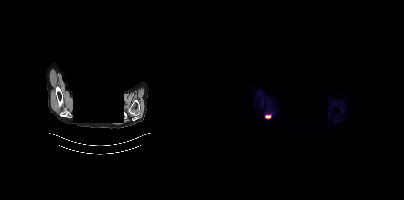
An anonymization step blacked out a rectangle over the head in this scan.
Coordinates are pixels of the whole 404×200 image, on the PET (right) panel. PSMA-avid tumor lesion bounding box (x0, y0)-(x1, y1): (266, 115)-(270, 117).